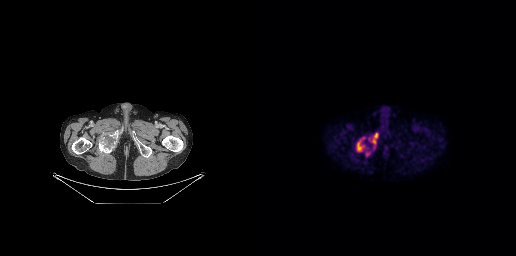
modality: PSMA PET/CT | tracer: [18F]PSMA-1007 | view: axial | PET matrix: 256×256
Coordinates are pixels of the whole 516×256 image, on the PET (right) panel. PSMA-avid tumor lesion bounding boxes (x1, y1, x2, y2): x1=356 y1=137 x2=365 y2=152 | x1=369 y1=132 x2=378 y2=148. Small PSMA-avid focus (2 to 4 PET voxels across) near (center x, center y): (367, 153).